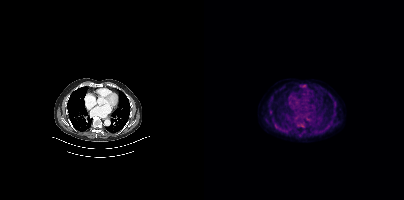
Coordinates are pixels of the whole 404×200 image, on the PET (right) panel. PSMA-avid tumor lesion bounding boxes:
| # | x0 | y0 | x1 | y1 |
|---|---|---|---|---|
| 1 | 300 | 123 | 304 | 127 |
Left: CT. Right: PSMA PET, same axial level, [18F]PSMA-1007 tracer. Acquired on Siemens Biograph mCT Flow 20. Slice position z = 311 mm.